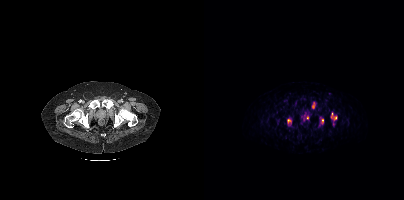
Coordinates are pixels of the whole 404×200 image, on the PET (right) panel. (showing 4 of 6 foci) PSMA-avid tumor lesion bounding boxes (x0,y0,x1,y1): [321,119,323,124] [312,103,315,107]. Small PSMA-avid foci (2 to 4 PET voxels across) near (center x, center y): (288, 120) (335, 117).